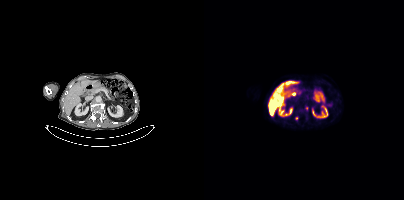
{"modality":"PSMA PET/CT","view":"axial","tracer":"18F-PSMA","image_size":[404,200],"boxes_on":"pet_panel","coord_format":"x0,y0,x1,y1","lesion_bboxes":[],"small_foci_centers":[[296,118],[306,108]]}